modality: PSMA PET/CT | tracer: 18F-PSMA | view: axial | PET matrix: 200×200
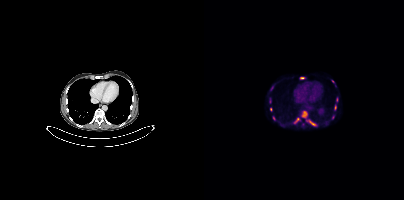
Coordinates are pixels of the whole 404×200 image, on the PET (right) panel. (showing 7 of 9 foci) PSMA-avid tumor lesion bounding boxes (x0, y0)-(x1, y1): (302, 111)-(307, 117); (306, 120)-(316, 125); (294, 118)-(299, 123); (300, 77)-(304, 79). Small PSMA-avid foci (2 to 4 PET voxels across) near (center x, center y): (335, 107); (270, 109); (333, 81).